modality: PSMA PET/CT | tracer: 18F-PSMA | view: axial | PET matrix: 200×200 | deidentification: region blacked out before release
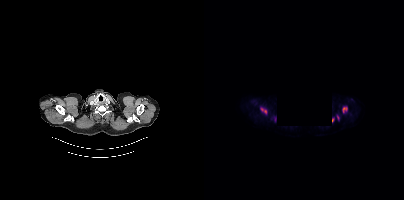
Coordinates are pixels of the whole 404×200 image, on the PET (right) panel. (showing 4 of 5 foci) PSMA-avid tumor lesion bounding boxes (x0, y0)-(x1, y1): (260, 107)-(266, 113) / (343, 107)-(347, 112). Small PSMA-avid foci (2 to 4 PET voxels across) near (center x, center y): (332, 119) / (337, 117).